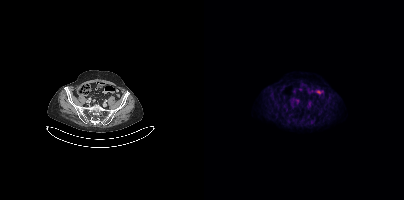
Negative for PSMA-avid disease on this slice. Left: CT. Right: PSMA PET, same axial level, 18F-PSMA tracer. Acquired on Siemens Biograph mCT Flow 20. Slice 91 of 381.